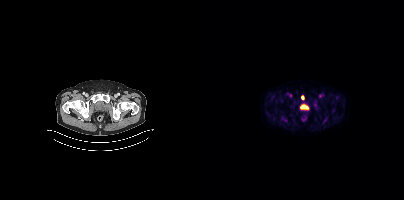
{"modality":"PSMA PET/CT","view":"axial","tracer":"[18F]PSMA-1007","image_size":[404,200],"boxes_on":"pet_panel","coord_format":"x0,y0,x1,y1","partial":true,"lesion_bboxes":[[323,118,327,122],[283,118,287,121]],"small_foci_centers":[[302,97],[281,101]]}